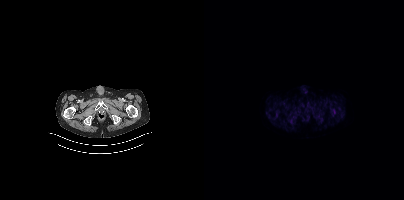
No PSMA-avid tumor lesions on this slice. Two-panel axial: CT | PSMA PET, 18F tracer. Slice 31 of 401. PET matrix 200×200, 4.1 mm in-plane voxel size.